Two-panel axial: CT | PSMA PET, [18F]PSMA-1007 tracer. Acquired on GE Discovery 690.
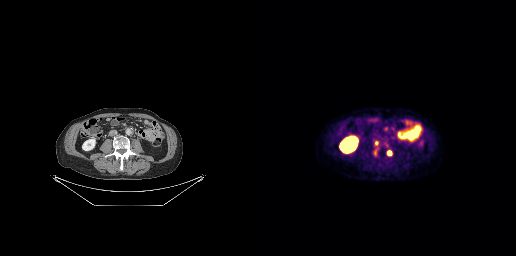
Coordinates are pixels of the whole 516×256 image, on the PET (right) panel. PSMA-avid tumor lesion bounding boxes:
| # | x0 | y0 | x1 | y1 |
|---|---|---|---|---|
| 1 | 374 | 140 | 379 | 153 |
| 2 | 381 | 139 | 388 | 147 |
| 3 | 383 | 126 | 389 | 131 |
| 4 | 387 | 150 | 392 | 155 |
Small PSMA-avid focus (2 to 4 PET voxels across) near (center x, center y): (374, 156).